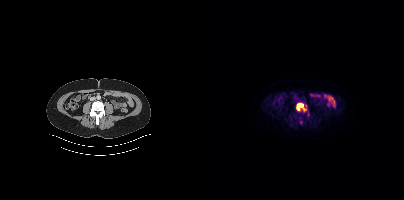
modality: PSMA PET/CT | tracer: [18F]PSMA-1007 | view: axial | PET matrix: 200×200
Coordinates are pixels of the whole 404×200 image, on the PET (right) panel. (showing 1 of 2 foci) PSMA-avid tumor lesion bounding box (x0, y0)-(x1, y1): (297, 103)-(303, 110).